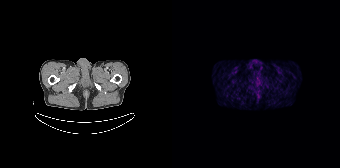
This slice has no annotated PSMA-avid lesion.